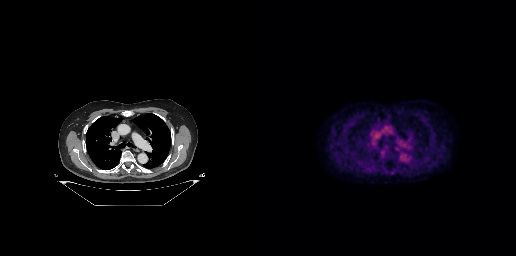
This slice has no annotated PSMA-avid lesion.
modality: PSMA PET/CT | tracer: [18F]PSMA-1007 | view: axial